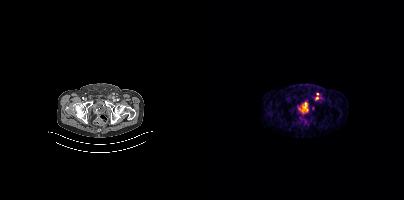
{"modality":"PSMA PET/CT","view":"axial","tracer":"68Ga","image_size":[404,200],"boxes_on":"pet_panel","coord_format":"x0,y0,x1,y1","lesion_bboxes":[],"small_foci_centers":[[317,98],[305,103],[317,93]]}